Paired axial CT (left) and PSMA PET (right), 18F-PSMA tracer. Acquired on GE Discovery 690. PET matrix 256×256, 2.7 mm in-plane voxel size.
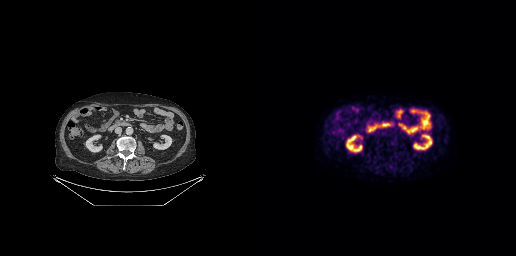
Negative for PSMA-avid disease on this slice.